modality: PSMA PET/CT | tracer: 18F | view: axial
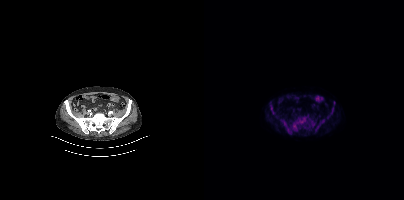
Coordinates are pixels of the whole 404×200 image, on the PET (right) panel. PSMA-avid tumor lesion bounding boxes (x1, y1, x2, y2): x1=280 y1=115 x2=315 y2=133 | x1=315 y1=119 x2=324 y2=131 | x1=271 y1=106 x2=274 y2=114 | x1=331 y1=110 x2=333 y2=114. Small PSMA-avid foci (2 to 4 PET voxels across) near (center x, center y): (328, 117) | (299, 127).